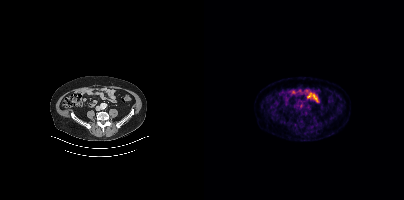
modality: PSMA PET/CT | tracer: 68Ga-PSMA | view: axial | PET matrix: 200×200
Coordinates are pixels of the whole 404×200 image, on the PET (right) panel. Small PSMA-avid focus (2 to 4 PET voxels across) near (center x, center y): (301, 105).